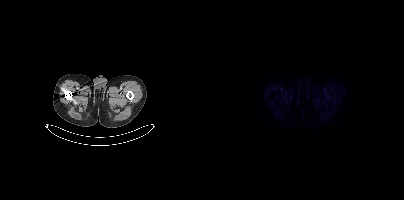
Paired axial CT (left) and PSMA PET (right), 18F tracer. Acquired on Siemens Biograph mCT Flow 20. Negative for PSMA-avid disease on this slice.